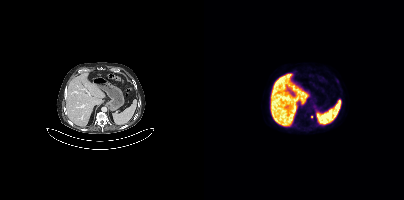
Coordinates are pixels of the whole 404×200 image, on the PET (right) panel. Small PSMA-avid focus (2 to 4 PET voxels across) near (center x, center y): (311, 116).